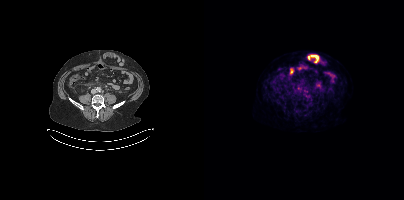
Technique: Two-panel axial: CT | PSMA PET, 18F-PSMA tracer. acquired on Siemens Biograph mCT Flow 20. PET matrix 200×200, 4.1 mm in-plane voxel size.
Findings: Coordinates are pixels of the whole 404×200 image, on the PET (right) panel. PSMA-avid tumor lesion bounding box (x0,y0,x1,y1): [303,90,307,94]. Small PSMA-avid focus (2 to 4 PET voxels across) near (center x, center y): (307, 97).